- Left: CT. Right: PSMA PET, same axial level, 18F-PSMA tracer
- slice 205 of 401
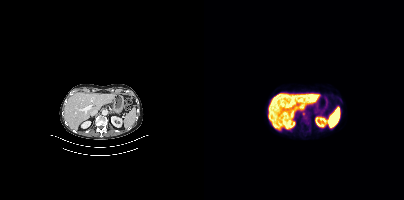
Findings: Coordinates are pixels of the whole 404×200 image, on the PET (right) panel. Small PSMA-avid focus (2 to 4 PET voxels across) near (center x, center y): (303, 113).